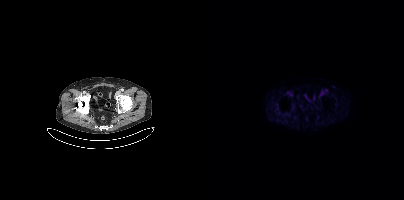
Findings: Negative for PSMA-avid disease on this slice.
Technique: Left: CT. Right: PSMA PET, same axial level, [18F]PSMA-1007 tracer.